modality: PSMA PET/CT | tracer: [68Ga]Ga-PSMA-11 | view: axial | PET matrix: 256×256
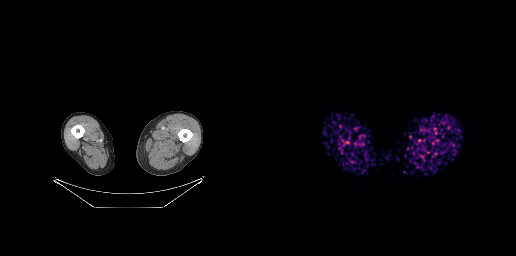
No PSMA-avid tumor lesions on this slice.